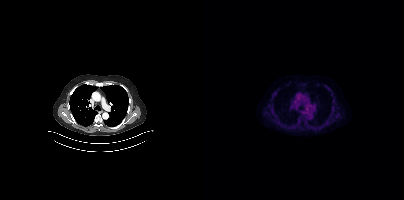
{"modality":"PSMA PET/CT","view":"axial","tracer":"18F-PSMA","image_size":[404,200],"boxes_on":"pet_panel","coord_format":"x0,y0,x1,y1","psma_avid_lesions":false}